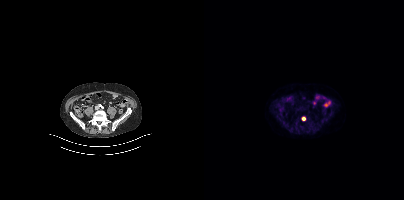
- Paired axial CT (left) and PSMA PET (right), [18F]PSMA-1007 tracer
- acquired on Siemens Biograph mCT Flow 20
- PET matrix 200×200, 4.1 mm in-plane voxel size
Findings: Coordinates are pixels of the whole 404×200 image, on the PET (right) panel. Small PSMA-avid focus (2 to 4 PET voxels across) near (center x, center y): (303, 118).